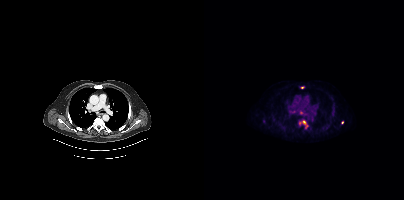
{"modality":"PSMA PET/CT","view":"axial","tracer":"18F-PSMA","image_size":[404,200],"boxes_on":"pet_panel","coord_format":"x0,y0,x1,y1","lesion_bboxes":[[299,121,308,128],[290,110,294,113]],"small_foci_centers":[[301,112],[263,121],[302,87],[342,122]]}